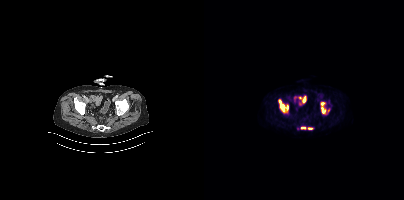
Paired axial CT (left) and PSMA PET (right), 18F tracer. Slice position z = -1400 mm. Coordinates are pixels of the whole 404×200 image, on the PET (right) panel. PSMA-avid tumor lesion bounding boxes (x0, y0)-(x1, y1): (279, 100)-(288, 112); (321, 102)-(325, 113); (301, 127)-(305, 128); (308, 128)-(312, 129).